Two-panel axial: CT | PSMA PET, 18F tracer.
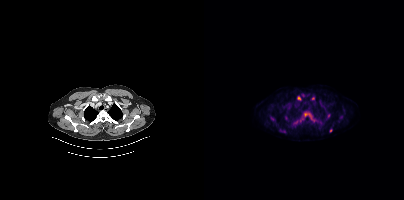
Coordinates are pixels of the whole 404×200 image, on the PET (right) panel. PSMA-avid tumor lesion bounding boxes (partial; 1 more focus not listed):
| # | x0 | y0 | x1 | y1 |
|---|---|---|---|---|
| 1 | 295 | 116 | 304 | 124 |
| 2 | 304 | 113 | 315 | 121 |
| 3 | 279 | 129 | 286 | 133 |
| 4 | 327 | 114 | 330 | 118 |
| 5 | 297 | 96 | 300 | 100 |
Small PSMA-avid foci (2 to 4 PET voxels across) near (center x, center y): (331, 130); (313, 98).